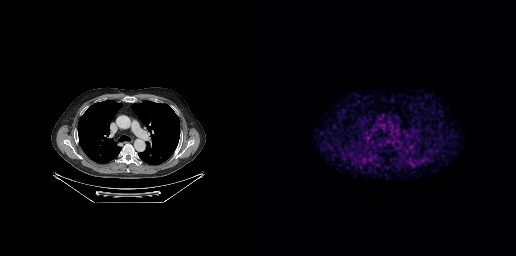
- Paired axial CT (left) and PSMA PET (right), 68Ga-PSMA tracer
- acquired on GE Discovery 690
- slice position z = -416 mm
- PET matrix 256×256, 2.7 mm in-plane voxel size
Findings: No PSMA-avid tumor lesions on this slice.